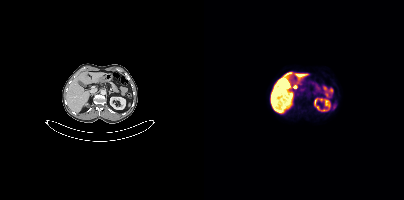
{"modality":"PSMA PET/CT","view":"axial","tracer":"18F","image_size":[404,200],"boxes_on":"pet_panel","coord_format":"x0,y0,x1,y1","psma_avid_lesions":false}